Technique: Left: CT. Right: PSMA PET, same axial level, [18F]PSMA-1007 tracer. PET matrix 200×200, 4.1 mm in-plane voxel size.
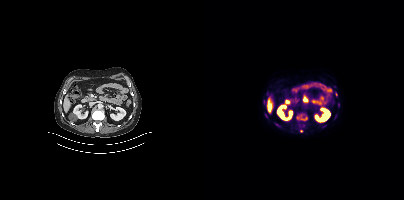
Findings: Coordinates are pixels of the whole 404×200 image, on the PET (right) panel. (showing 2 of 5 foci) Small PSMA-avid foci (2 to 4 PET voxels across) near (center x, center y): (336, 94), (301, 130).